Technique: Two-panel axial: CT | PSMA PET, 18F-PSMA tracer. slice position z = -1268 mm.
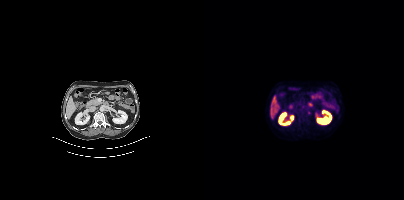
Findings: No tumor lesions annotated on this slice.